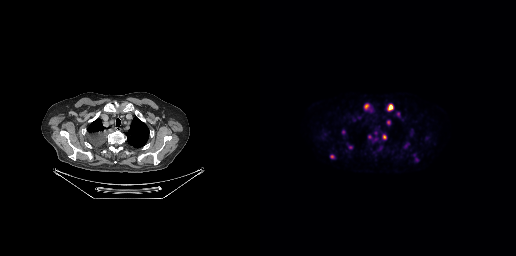
Left: CT. Right: PSMA PET, same axial level, 18F-PSMA tracer. Slice position z = -190 mm. PET matrix 256×256, 2.7 mm in-plane voxel size. Coordinates are pixels of the whole 516×256 image, on the PET (right) panel. PSMA-avid tumor lesion bounding boxes (x0,y0,x1,y1): [386,104,394,111]; [382,133,387,139]; [364,104,369,109]; [386,120,390,125]; [396,112,400,116]; [330,155,334,158]. Small PSMA-avid foci (2 to 4 PET voxels across) near (center x, center y): (350, 147); (343, 131); (369, 136); (416, 159).